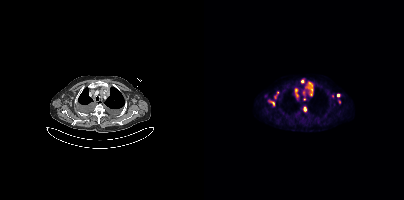
{"image_size":[404,200],"boxes_on":"pet_panel","coord_format":"x0,y0,x1,y1","partial":true,"lesion_bboxes":[[305,83,313,95],[268,99,275,106],[295,88,298,97],[303,106,306,111],[274,95,276,99]],"small_foci_centers":[[302,81],[338,95],[339,101],[277,92],[303,92],[304,99]],"modality":"PSMA PET/CT","view":"axial","tracer":"18F"}